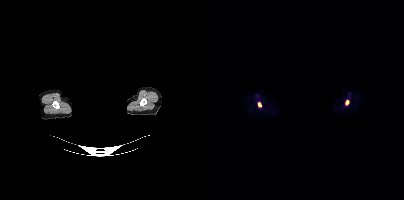
- facial anatomy redacted by setting a rectangular region of the head to black
- Two-panel axial: CT | PSMA PET, [18F]PSMA-1007 tracer
- slice position z = -300 mm
Findings: Coordinates are pixels of the whole 404×200 image, on the PET (right) panel. PSMA-avid tumor lesion bounding boxes (x1, y1, x2, y2): x1=258 y1=102 x2=261 y2=106 / x1=345 y1=100 x2=349 y2=104.